Technique: Paired axial CT (left) and PSMA PET (right), [18F]PSMA-1007 tracer. acquired on Siemens Biograph mCT Flow 20.
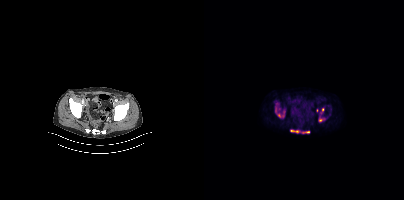
Findings: Coordinates are pixels of the whole 404×200 image, on the PET (right) panel. (showing 6 of 8 foci) PSMA-avid tumor lesion bounding boxes (x0, y0)-(x1, y1): (290, 130)-(299, 132) | (302, 131)-(309, 133) | (278, 114)-(283, 117). Small PSMA-avid foci (2 to 4 PET voxels across) near (center x, center y): (320, 120) | (275, 109) | (322, 109).